Left: CT. Right: PSMA PET, same axial level, 68Ga-PSMA tracer. Acquired on Siemens Biograph 64-4R TruePoint. Slice 29 of 165. PET matrix 168×168, 4.1 mm in-plane voxel size.
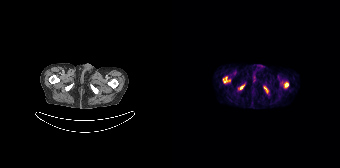
Coordinates are pixels of the whole 340×168 image, on the PET (right) panel. PSMA-avid tumor lesion bounding boxes (x0, y0)-(x1, y1): (223, 77)-(230, 83) | (263, 86)-(268, 93) | (284, 82)-(288, 87) | (238, 85)-(244, 89).